Left: CT. Right: PSMA PET, same axial level, 18F tracer.
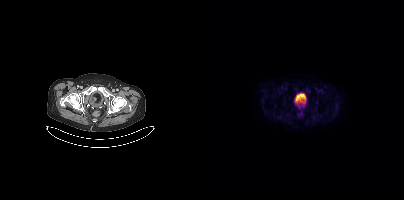
This slice has no annotated PSMA-avid lesion.